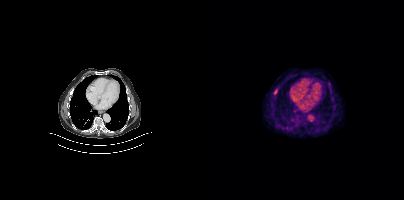
Paired axial CT (left) and PSMA PET (right), [18F]PSMA-1007 tracer. Slice 252 of 401. Coordinates are pixels of the whole 404×200 image, on the PET (right) panel. (showing 1 of 2 foci) PSMA-avid tumor lesion bounding box (x0, y0)-(x1, y1): (274, 89)-(277, 94).